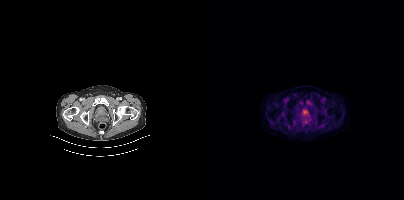
Paired axial CT (left) and PSMA PET (right), [18F]PSMA-1007 tracer. PET matrix 200×200, 4.1 mm in-plane voxel size.
Coordinates are pixels of the whole 404×200 image, on the PET (right) panel. PSMA-avid tumor lesion bounding boxes:
| # | x0 | y0 | x1 | y1 |
|---|---|---|---|---|
| 1 | 303 | 110 | 307 | 114 |